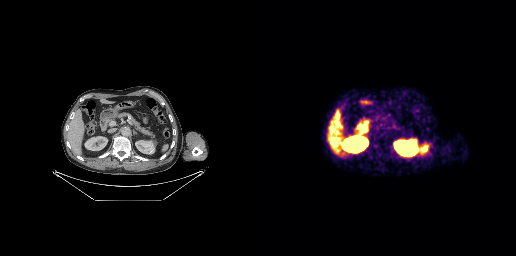
Findings: Negative for PSMA-avid disease on this slice.
- Left: CT. Right: PSMA PET, same axial level, 68Ga tracer